Paired axial CT (left) and PSMA PET (right), [18F]PSMA-1007 tracer. Slice position z = 56 mm. PET matrix 200×200, 4.1 mm in-plane voxel size.
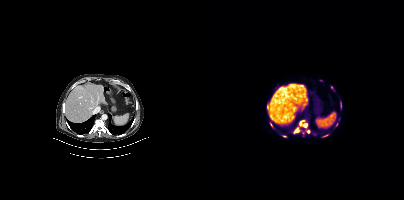
Coordinates are pixels of the whole 404×200 image, on the PET (right) panel. (showing 7 of 9 foci) PSMA-avid tumor lesion bounding boxes (x0, y0)-(x1, y1): (294, 128)-(298, 132) / (303, 124)-(307, 127) / (300, 121)-(302, 125) / (270, 122)-(272, 126). Small PSMA-avid foci (2 to 4 PET voxels across) near (center x, center y): (308, 131) / (285, 136) / (267, 104).